modality: PSMA PET/CT | tracer: 18F | view: axial
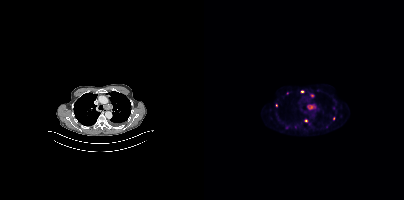
Coordinates are pixels of the whole 404×200 image, on the PET (right) panel. (showing 8 of 9 foci) PSMA-avid tumor lesion bounding boxes (x0, y0)-(x1, y1): (307, 104)-(315, 109); (310, 94)-(314, 97). Small PSMA-avid foci (2 to 4 PET voxels across) near (center x, center y): (302, 91); (333, 108); (333, 118); (276, 105); (305, 120); (326, 126).